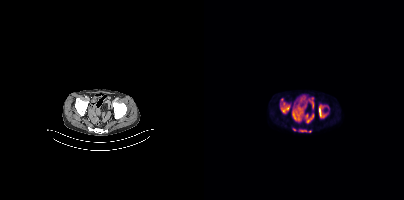
- Two-panel axial: CT | PSMA PET, 18F-PSMA tracer
- PET matrix 200×200, 4.1 mm in-plane voxel size
Findings: Coordinates are pixels of the whole 404×200 image, on the PET (right) panel. (showing 6 of 7 foci) PSMA-avid tumor lesion bounding boxes (x0, y0)-(x1, y1): (281, 102)-(289, 113) / (319, 104)-(328, 117) / (299, 129)-(306, 131). Small PSMA-avid foci (2 to 4 PET voxels across) near (center x, center y): (294, 129) / (310, 131) / (281, 99).